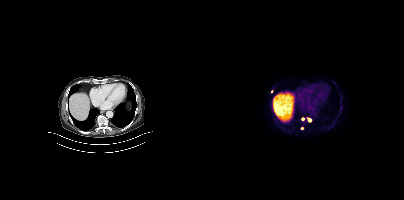
{"modality":"PSMA PET/CT","view":"axial","tracer":"18F","image_size":[404,200],"boxes_on":"pet_panel","coord_format":"x0,y0,x1,y1","partial":true,"lesion_bboxes":[],"small_foci_centers":[[309,120],[302,118]]}